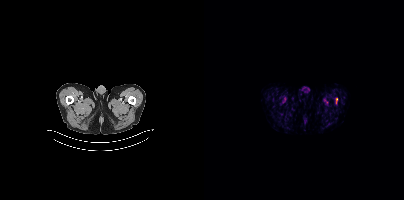
Coordinates are pixels of the whole 404×200 image, on the PET (right) panel. PSMA-avid tumor lesion bounding box (x1, y1, x2, y2): x1=336 y1=98 x2=337 y2=103.
modality: PSMA PET/CT | tracer: [18F]PSMA-1007 | view: axial | PET matrix: 200×200